Technique: Left: CT. Right: PSMA PET, same axial level, 68Ga-PSMA tracer. slice 176 of 195. PET matrix 168×168, 4.1 mm in-plane voxel size.
Note: The face region was removed for patient privacy by blanking a rectangle over the head.
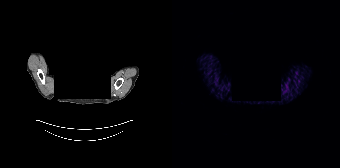
Findings: This slice has no annotated PSMA-avid lesion.